Technique: Paired axial CT (left) and PSMA PET (right), 18F-PSMA tracer. slice 94 of 421. PET matrix 200×200, 4.1 mm in-plane voxel size.
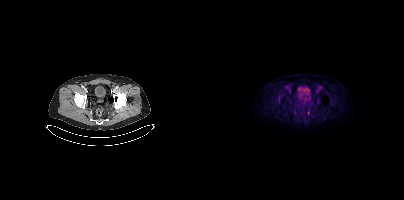
Findings: Coordinates are pixels of the whole 404×200 image, on the PET (right) panel. Small PSMA-avid focus (2 to 4 PET voxels across) near (center x, center y): (308, 112).